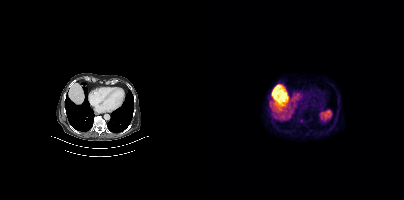
Negative for PSMA-avid disease on this slice.